- Paired axial CT (left) and PSMA PET (right), [68Ga]Ga-PSMA-11 tracer
- acquired on GE Discovery 690
- slice position z = -825 mm
- PET matrix 256×256, 2.7 mm in-plane voxel size
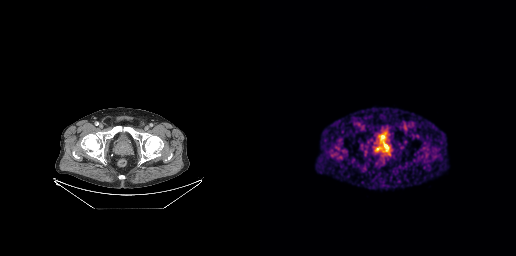
Findings: Coordinates are pixels of the whole 516×256 image, on the PET (right) panel. PSMA-avid tumor lesion bounding box (x0, y0)-(x1, y1): (384, 144)-(388, 150).